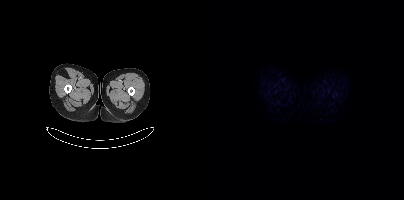
No tumor lesions annotated on this slice. Two-panel axial: CT | PSMA PET, 18F tracer. PET matrix 200×200, 4.1 mm in-plane voxel size.